modality: PSMA PET/CT | tracer: 18F | view: axial | PET matrix: 256×256
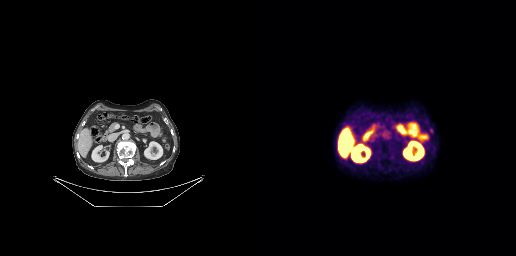
No tumor lesions annotated on this slice.